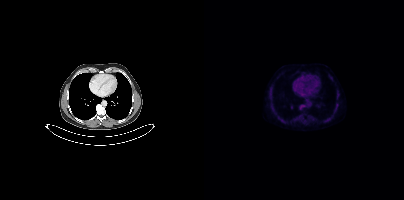
No PSMA-avid tumor lesions on this slice. Left: CT. Right: PSMA PET, same axial level, [18F]PSMA-1007 tracer. Acquired on Siemens Biograph mCT Flow 20.